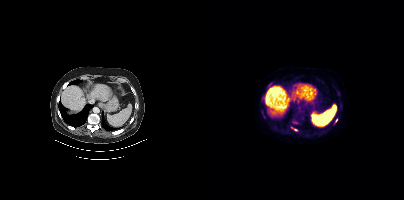
Coordinates are pixels of the whole 404×200 image, on the PET (right) panel. (showing 3 of 4 foci) PSMA-avid tumor lesion bounding box (x0,y0,x1,y1): [291,127,297,131]. Small PSMA-avid foci (2 to 4 PET voxels across) near (center x, center y): (336, 120) (267, 86).